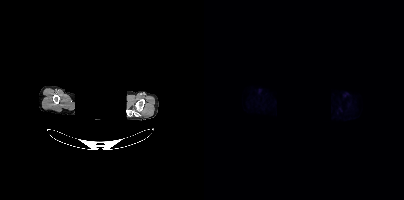
- an anonymization step blacked out a rectangle over the head in this scan
- Two-panel axial: CT | PSMA PET, 18F tracer
- slice position z = 404 mm
Findings: No PSMA-avid tumor lesions on this slice.